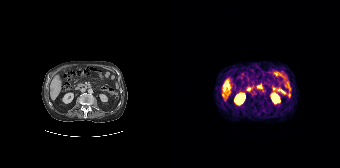
Coordinates are pixels of the whole 340×168 image, on the PET (right) panel. PSMA-avid tumor lesion bounding box (x0,y0,x1,y1): [224,83,230,90]. Paired axial CT (left) and PSMA PET (right), [68Ga]Ga-PSMA-11 tracer. Acquired on Siemens Biograph 64-4R TruePoint. Slice 101 of 195.